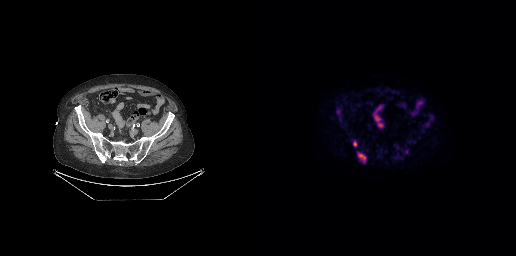
{"modality":"PSMA PET/CT","view":"axial","tracer":"18F","image_size":[516,256],"boxes_on":"pet_panel","coord_format":"x0,y0,x1,y1","lesion_bboxes":[[358,153,365,161],[353,142,356,146]],"small_foci_centers":[[338,111],[431,117],[406,151]]}